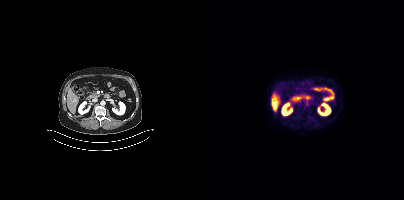
{"modality":"PSMA PET/CT","view":"axial","tracer":"18F-PSMA","image_size":[404,200],"boxes_on":"pet_panel","coord_format":"x0,y0,x1,y1","psma_avid_lesions":false}